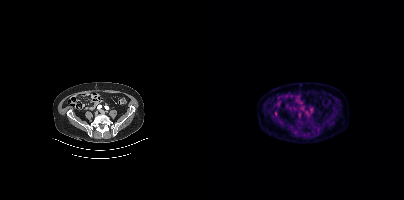
{"modality":"PSMA PET/CT","view":"axial","tracer":"18F","image_size":[404,200],"boxes_on":"pet_panel","coord_format":"x0,y0,x1,y1","lesion_bboxes":[],"small_foci_centers":[[275,113]]}